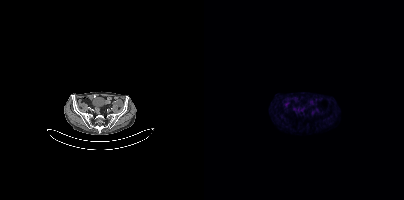
This slice has no annotated PSMA-avid lesion.